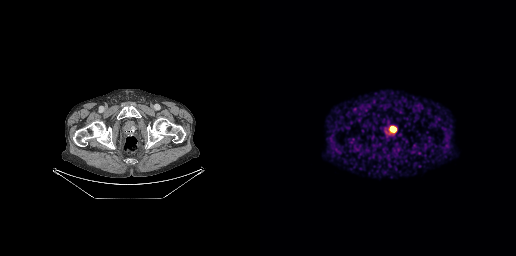
Paired axial CT (left) and PSMA PET (right), 68Ga tracer. Slice position z = -872 mm. PET matrix 256×256, 2.7 mm in-plane voxel size.
Coordinates are pixels of the whole 516×256 image, on the PET (right) panel. PSMA-avid tumor lesion bounding boxes:
| # | x0 | y0 | x1 | y1 |
|---|---|---|---|---|
| 1 | 390 | 126 | 396 | 131 |